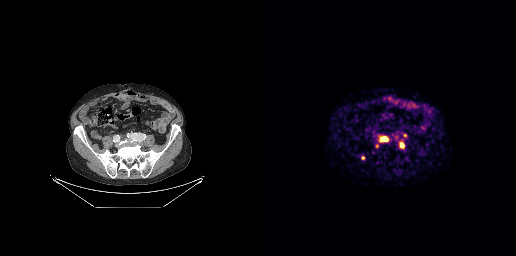
{"modality":"PSMA PET/CT","view":"axial","tracer":"68Ga-PSMA","image_size":[516,256],"boxes_on":"pet_panel","coord_format":"x0,y0,x1,y1","lesion_bboxes":[[381,137,387,141],[400,143,403,147],[375,144,378,148]],"small_foci_centers":[[362,157],[404,135],[378,141]]}